Paired axial CT (left) and PSMA PET (right), 18F tracer.
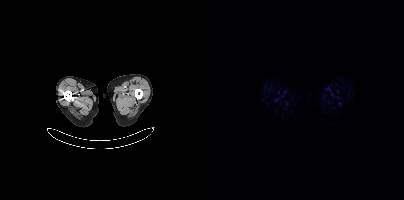
No PSMA-avid tumor lesions on this slice.